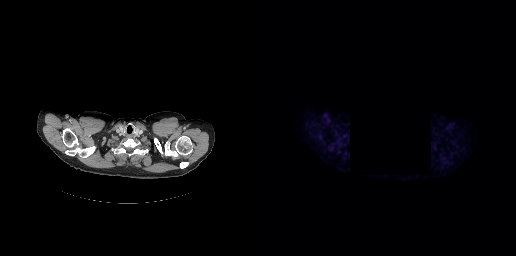
No tumor lesions annotated on this slice.
modality: PSMA PET/CT | tracer: 18F | view: axial | deidentification: privacy mask (black rectangle)